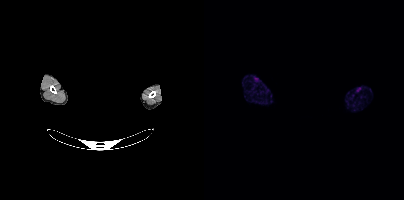
{"modality":"PSMA PET/CT","view":"axial","tracer":"68Ga-PSMA","image_size":[404,200],"boxes_on":"pet_panel","coord_format":"x0,y0,x1,y1","de-identification":"head region blacked out before release","psma_avid_lesions":false}